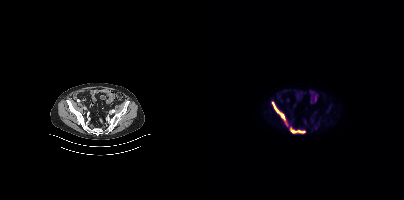
Coordinates are pixels of the whole 404×200 image, on the PET (right) panel. PSMA-avid tumor lesion bounding boxes (x1, y1, x2, y2): x1=272 y1=102 x2=285 y2=120; x1=290 y1=128 x2=304 y2=132. Small PSMA-avid focus (2 to 4 PET voxels across) near (center x, center y): (286, 123). Two-panel axial: CT | PSMA PET, [18F]PSMA-1007 tracer. Acquired on Siemens Biograph mCT Flow 20.